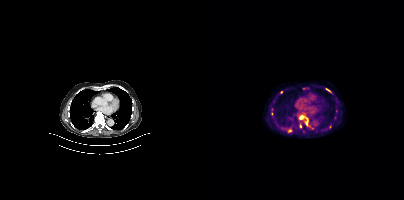
- Paired axial CT (left) and PSMA PET (right), [18F]PSMA-1007 tracer
Findings: Coordinates are pixels of the whole 404×200 image, on the PET (right) panel. (showing 6 of 8 foci) PSMA-avid tumor lesion bounding boxes (x1, y1, x2, y2): x1=299 y1=115 x2=308 y2=125; x1=326 y1=88 x2=330 y2=91. Small PSMA-avid foci (2 to 4 PET voxels across) near (center x, center y): (281, 92); (300, 126); (290, 130); (329, 126).